Technique: Left: CT. Right: PSMA PET, same axial level, [18F]PSMA-1007 tracer. acquired on Siemens Biograph mCT Flow 20. PET matrix 200×200, 4.1 mm in-plane voxel size.
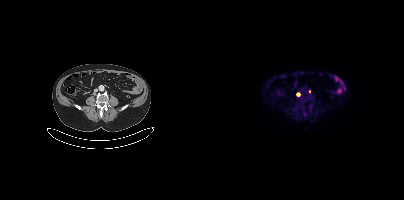
Findings: Coordinates are pixels of the whole 404×200 image, on the PET (right) panel. Small PSMA-avid foci (2 to 4 PET voxels across) near (center x, center y): (298, 94); (309, 91).